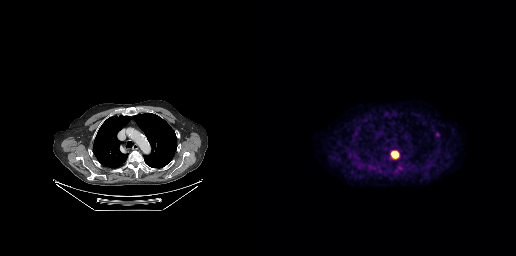
{"modality":"PSMA PET/CT","view":"axial","tracer":"18F","image_size":[516,256],"boxes_on":"pet_panel","coord_format":"x0,y0,x1,y1","lesion_bboxes":[[392,151,398,157]]}